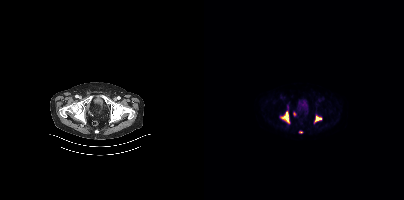
Coordinates are pixels of the whole 404×200 image, on the PET (right) panel. PSMA-avid tumor lesion bounding boxes (x0,y0,x1,y1): [282,112,289,122]; [315,116,321,121]. Small PSMA-avid foci (2 to 4 PET voxels across) near (center x, center y): (294, 113); (300, 132).